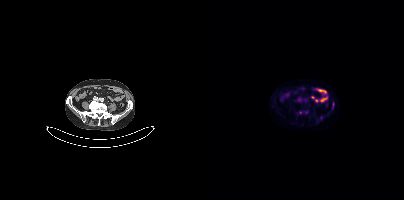
Only PSMA-avid lesion pieces thinner than 2 PET voxels on this slice (not listed).